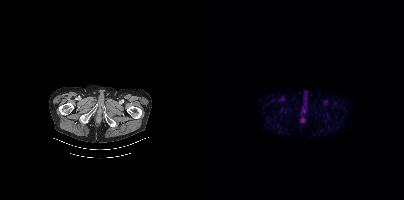
{"image_size":[404,200],"boxes_on":"pet_panel","coord_format":"x0,y0,x1,y1","psma_avid_lesions":false,"modality":"PSMA PET/CT","view":"axial","tracer":"18F"}